Paired axial CT (left) and PSMA PET (right), [18F]PSMA-1007 tracer. PET matrix 200×200, 4.1 mm in-plane voxel size.
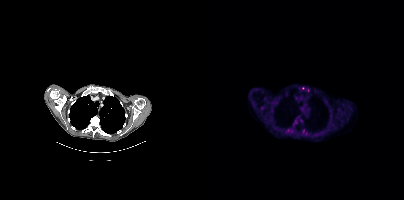
Coordinates are pixels of the whole 404×200 image, on the PET (right) panel. (showing 1 of 3 foci) Small PSMA-avid focus (2 to 4 PET voxels across) near (center x, center y): (303, 88).